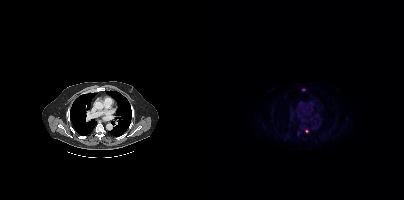
Coordinates are pixels of the whole 404×200 image, on the PET (right) panel. Small PSMA-avid foci (2 to 4 PET voxels across) near (center x, center y): (306, 131); (303, 89). Paired axial CT (left) and PSMA PET (right), 18F tracer. Slice position z = -1000 mm. PET matrix 200×200, 4.1 mm in-plane voxel size.